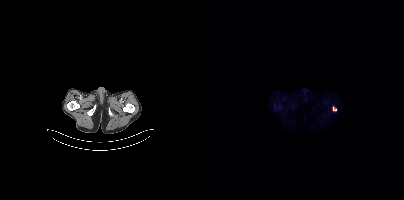
Coordinates are pixels of the whole 404×200 image, on the PET (right) panel. Small PSMA-avid focus (2 to 4 PET voxels across) near (center x, center y): (334, 108). Left: CT. Right: PSMA PET, same axial level, 18F tracer. Slice position z = -68 mm. PET matrix 200×200, 4.1 mm in-plane voxel size.